Technique: Paired axial CT (left) and PSMA PET (right), [18F]PSMA-1007 tracer. acquired on GE Discovery 690. PET matrix 256×256, 2.7 mm in-plane voxel size.
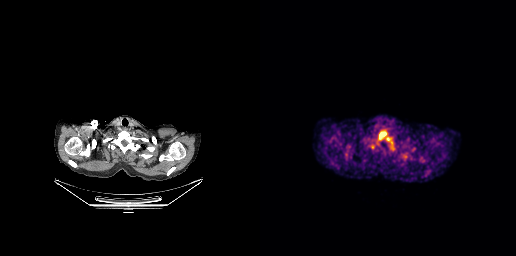
Findings: Coordinates are pixels of the whole 516×256 image, on the PET (right) panel. PSMA-avid tumor lesion bounding box (x0,y0,x1,y1): [379,131,386,139]. Small PSMA-avid focus (2 to 4 PET voxels across) near (center x, center y): (388, 138).